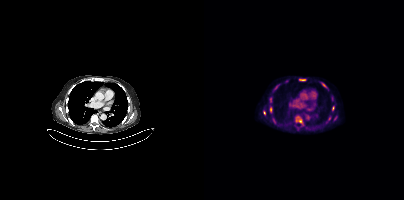
Findings: Coordinates are pixels of the whole 404×200 image, on the PET (right) panel. PSMA-avid tumor lesion bounding boxes (x0, y0)-(x1, y1): (270, 107)-(272, 112); (299, 79)-(305, 80); (296, 120)-(301, 122); (332, 106)-(334, 110). Small PSMA-avid foci (2 to 4 PET voxels across) near (center x, center y): (264, 112); (322, 83); (270, 100); (329, 118).
- Two-panel axial: CT | PSMA PET, 18F tracer
- slice position z = -532 mm